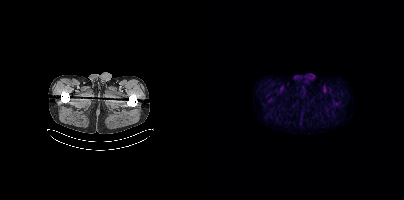
{"modality":"PSMA PET/CT","view":"axial","tracer":"18F-PSMA","image_size":[404,200],"boxes_on":"pet_panel","coord_format":"x0,y0,x1,y1","psma_avid_lesions":false}